- Paired axial CT (left) and PSMA PET (right), [18F]PSMA-1007 tracer
- acquired on Siemens Biograph mCT Flow 20
- slice position z = -1291 mm
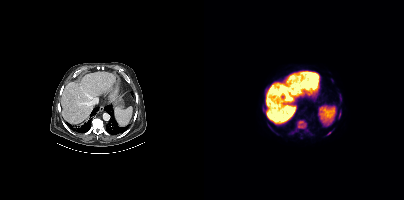
Findings: Coordinates are pixels of the whole 404×200 image, on the PET (right) panel. PSMA-avid tumor lesion bounding boxes (x0, y0)-(x1, y1): (292, 120)-(307, 133) | (338, 112)-(340, 118) | (340, 95)-(341, 100). Small PSMA-avid focus (2 to 4 PET voxels across) near (center x, center y): (328, 133).